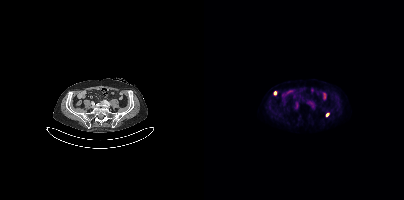
{"modality":"PSMA PET/CT","view":"axial","tracer":"18F","image_size":[404,200],"boxes_on":"pet_panel","coord_format":"x0,y0,x1,y1","lesion_bboxes":[],"small_foci_centers":[[275,92],[327,114]]}